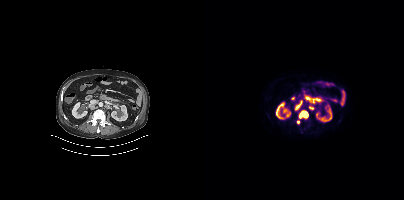
Two-panel axial: CT | PSMA PET, [18F]PSMA-1007 tracer. Acquired on Siemens Biograph mCT Flow 20.
Coordinates are pixels of the whole 404×200 image, on the PET (right) panel. PSMA-avid tumor lesion bounding boxes:
| # | x0 | y0 | x1 | y1 |
|---|---|---|---|---|
| 1 | 299 | 110 | 308 | 118 |
| 2 | 295 | 101 | 302 | 110 |
Small PSMA-avid foci (2 to 4 PET voxels across) near (center x, center y): (298, 122); (311, 108).